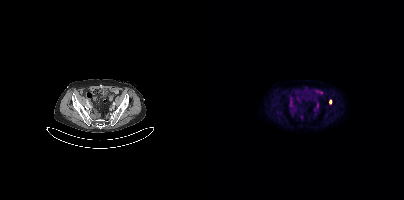
modality: PSMA PET/CT | tracer: [18F]PSMA-1007 | view: axial | PET matrix: 200×200
Coordinates are pixels of the whole 404×200 image, on the PET (right) panel. PSMA-avid tumor lesion bounding box (x0, y0)-(x1, y1): (329, 100)-(331, 104).